Paired axial CT (left) and PSMA PET (right), 18F tracer. Acquired on Siemens Biograph mCT Flow 20. PET matrix 200×200, 4.1 mm in-plane voxel size.
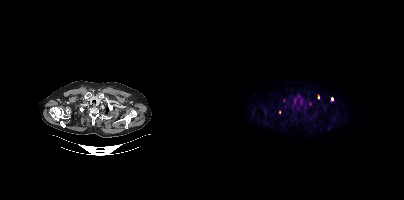
Coordinates are pixels of the whole 404×200 image, on the PET (right) panel. PSMA-avid tumor lesion bounding boxes:
| # | x0 | y0 | x1 | y1 |
|---|---|---|---|---|
| 1 | 331 | 97 | 333 | 101 |
Small PSMA-avid foci (2 to 4 PET voxels across) near (center x, center y): (318, 96); (279, 111).